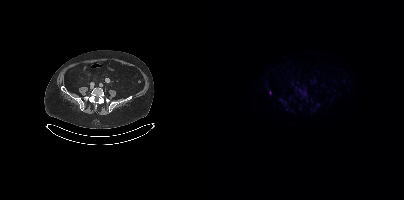
Coordinates are pixels of the whole 404×200 image, on the PET (right) panel. Small PSMA-avid focus (2 to 4 PET voxels across) near (center x, center y): (270, 92).
modality: PSMA PET/CT | tracer: 18F | view: axial | PET matrix: 200×200